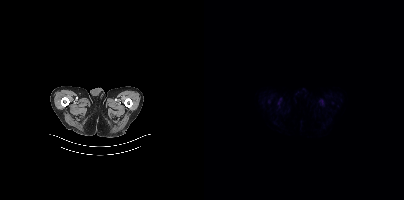
- Two-panel axial: CT | PSMA PET, 18F-PSMA tracer
- PET matrix 200×200, 4.1 mm in-plane voxel size
Findings: No tumor lesions annotated on this slice.